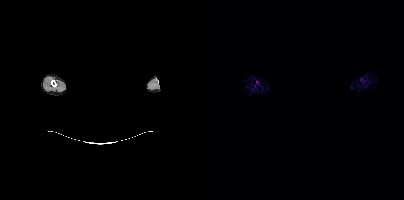
{"modality":"PSMA PET/CT","view":"axial","tracer":"18F-PSMA","image_size":[404,200],"boxes_on":"pet_panel","coord_format":"x0,y0,x1,y1","psma_avid_lesions":false,"deidentification":"head region blacked out before release"}